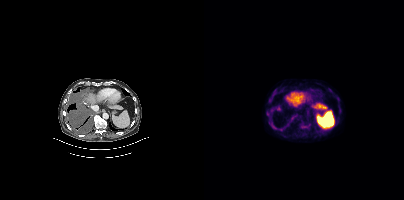
Findings: Coordinates are pixels of the whole 404×200 image, on the PET (right) panel. (showing 4 of 5 foci) PSMA-avid tumor lesion bounding box (x1, y1, x2, y2): x1=301 y1=123 x2=308 y2=128. Small PSMA-avid foci (2 to 4 PET voxels across) near (center x, center y): (267, 114); (269, 98); (328, 88).
Technique: Two-panel axial: CT | PSMA PET, 18F tracer. PET matrix 200×200, 4.1 mm in-plane voxel size.